Technique: Paired axial CT (left) and PSMA PET (right), [18F]PSMA-1007 tracer. acquired on Siemens Biograph mCT Flow 20. PET matrix 200×200, 4.1 mm in-plane voxel size.
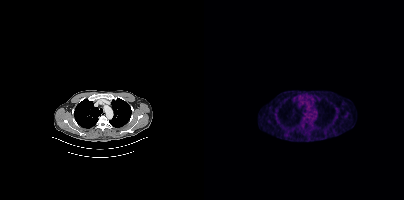
Findings: No PSMA-avid tumor lesions on this slice.